Technique: Two-panel axial: CT | PSMA PET, 18F tracer. slice position z = -540 mm. PET matrix 200×200, 4.1 mm in-plane voxel size.
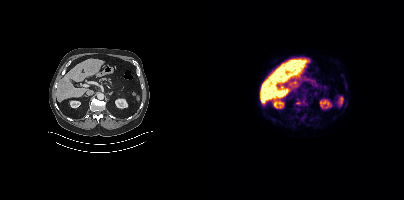
Findings: Coordinates are pixels of the whole 404×200 image, on the PET (right) panel. Small PSMA-avid focus (2 to 4 PET voxels across) near (center x, center y): (298, 102).